Paired axial CT (left) and PSMA PET (right), 68Ga tracer. Slice position z = 343 mm.
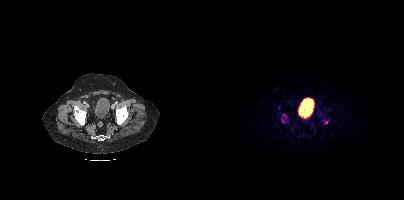
Coordinates are pixels of the whole 404×200 image, on the PET (right) panel. (showing 2 of 3 foci) PSMA-avid tumor lesion bounding box (x0, y0)-(x1, y1): (323, 119)-(329, 124). Small PSMA-avid focus (2 to 4 PET voxels across) near (center x, center y): (320, 114).